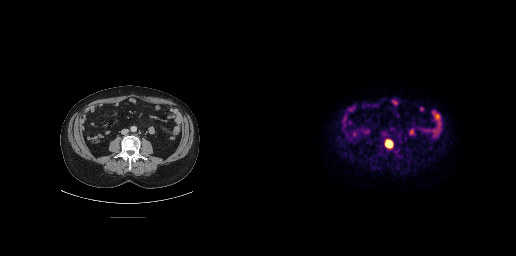
Coordinates are pixels of the whole 516×256 image, on the PET (right) panel. PSMA-avid tumor lesion bounding boxes:
| # | x0 | y0 | x1 | y1 |
|---|---|---|---|---|
| 1 | 385 | 139 | 393 | 148 |
Left: CT. Right: PSMA PET, same axial level, 18F tracer. Acquired on GE Discovery 690. Slice position z = -543 mm.